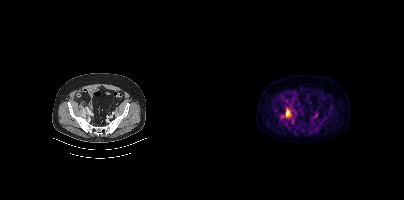
{"image_size":[404,200],"boxes_on":"pet_panel","coord_format":"x0,y0,x1,y1","lesion_bboxes":[[285,108,291,117]],"small_foci_centers":[[282,116]],"modality":"PSMA PET/CT","view":"axial","tracer":"18F"}